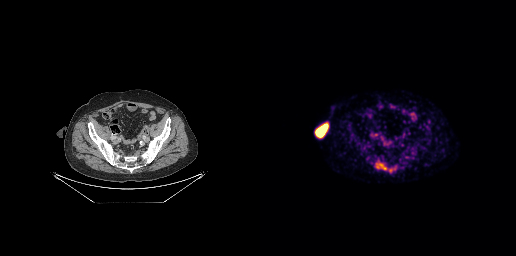
Technique: Two-panel axial: CT | PSMA PET, [18F]PSMA-1007 tracer.
Findings: Coordinates are pixels of the whole 516×256 image, on the PET (right) panel. PSMA-avid tumor lesion bounding box (x0,y0,x1,y1): [376,163,386,169]. Small PSMA-avid focus (2 to 4 PET voxels across) near (center x, center y): (390, 170).